modality: PSMA PET/CT | tracer: 18F-PSMA | view: axial
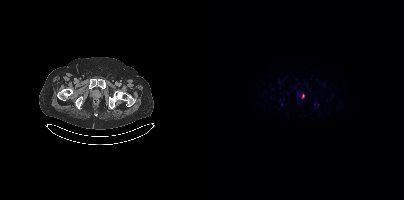
Coordinates are pixels of the whole 404×200 image, on the PET (right) panel. PSMA-avid tumor lesion bounding box (x0, y0)-(x1, y1): (302, 94)-(304, 98). Small PSMA-avid focus (2 to 4 PET voxels across) near (center x, center y): (281, 104).